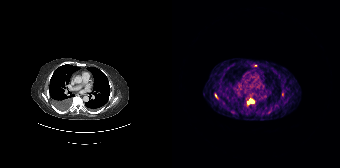
Left: CT. Right: PSMA PET, same axial level, 68Ga-PSMA tracer. Acquired on Siemens Biograph 64-4R TruePoint. Slice position z = -1122 mm. Coordinates are pixels of the whole 340×168 image, on the PET (right) panel. (showing 2 of 5 foci) PSMA-avid tumor lesion bounding boxes (x0,y0,x1,y1): [247,98,254,104] [215,94,217,98].